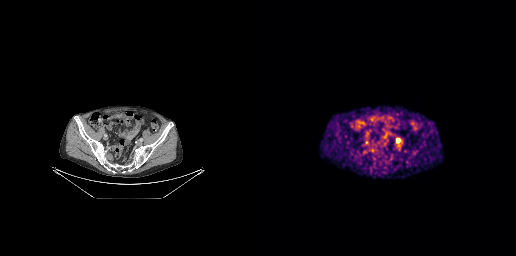
{"modality":"PSMA PET/CT","view":"axial","tracer":"[68Ga]Ga-PSMA-11","image_size":[516,256],"boxes_on":"pet_panel","coord_format":"x0,y0,x1,y1","lesion_bboxes":[[396,138,400,142]]}